Technique: Left: CT. Right: PSMA PET, same axial level, [18F]PSMA-1007 tracer. acquired on Siemens Biograph mCT Flow 20.
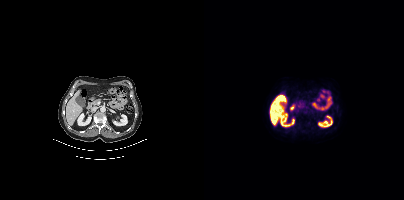
Findings: No tumor lesions annotated on this slice.